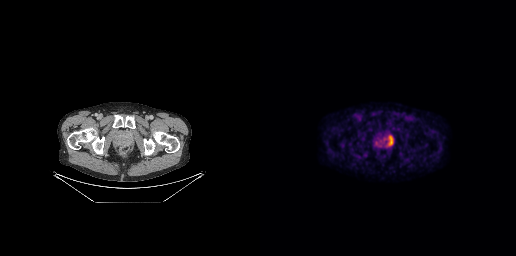
Two-panel axial: CT | PSMA PET, 18F tracer. Slice 59 of 263. PET matrix 256×256, 2.7 mm in-plane voxel size.
Coordinates are pixels of the whole 516×256 image, on the PET (right) panel. PSMA-avid tumor lesion bounding boxes:
| # | x0 | y0 | x1 | y1 |
|---|---|---|---|---|
| 1 | 387 | 135 | 393 | 146 |